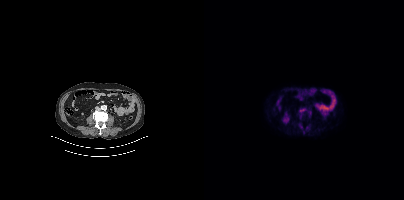
Paired axial CT (left) and PSMA PET (right), 18F tracer. Slice 177 of 427. PET matrix 200×200, 4.1 mm in-plane voxel size. Coordinates are pixels of the whole 404×200 image, on the PET (right) panel. (showing 4 of 5 foci) PSMA-avid tumor lesion bounding boxes (x0, y0)-(x1, y1): (299, 108)-(305, 112); (306, 126)-(309, 130). Small PSMA-avid foci (2 to 4 PET voxels across) near (center x, center y): (301, 127); (303, 132).